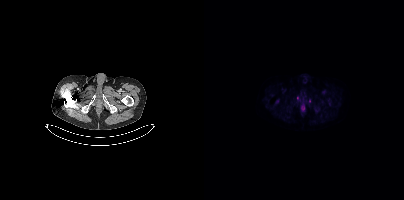
modality: PSMA PET/CT | tracer: 18F-PSMA | view: axial
Coordinates are pixels of the whole 404×200 image, on the PET (right) panel. PSMA-avid tumor lesion bounding box (x0, y0)-(x1, y1): (297, 96)-(300, 100). Small PSMA-avid focus (2 to 4 PET voxels across) near (center x, center y): (309, 100).